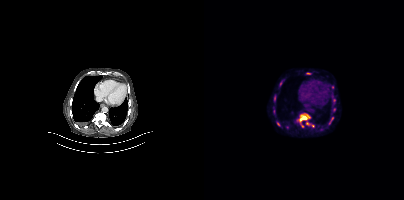
modality: PSMA PET/CT | tracer: 18F | view: axial
Coordinates are pixels of the whole 404×200 image, on the PET (right) panel. (showing 8 of 9 foci) PSMA-avid tumor lesion bounding boxes (x0,y0,x1,y1): [296,113,314,127] [329,117,333,124] [280,81,282,85] [306,72,310,74] [274,96,275,100]. Small PSMA-avid foci (2 to 4 PET voxels across) near (center x, center y): (334, 109) (332, 87) (278, 124).